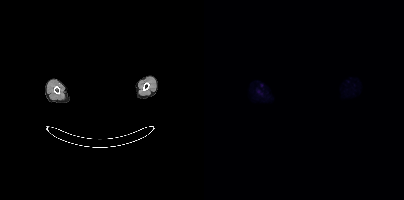
{"image_size":[404,200],"boxes_on":"pet_panel","coord_format":"x0,y0,x1,y1","psma_avid_lesions":false,"deidentification":"face masked with black rectangle","modality":"PSMA PET/CT","view":"axial","tracer":"18F"}